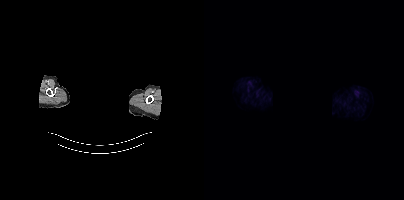
- Two-panel axial: CT | PSMA PET, [18F]PSMA-1007 tracer
- acquired on Siemens Biograph mCT Flow 20
- PET matrix 200×200, 4.1 mm in-plane voxel size
- a rectangle over the head was blacked out to remove identifiable facial features
Findings: No tumor lesions annotated on this slice.